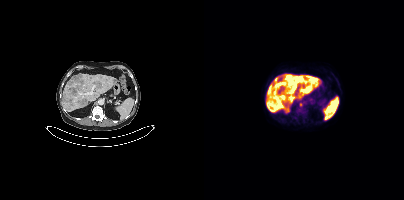
Left: CT. Right: PSMA PET, same axial level, [18F]PSMA-1007 tracer. Slice 226 of 431.
Coordinates are pixels of the whole 404×200 image, on the PET (right) panel. PSMA-avid tumor lesion bounding boxes:
| # | x0 | y0 | x1 | y1 |
|---|---|---|---|---|
| 1 | 296 | 75 | 303 | 82 |
Small PSMA-avid foci (2 to 4 PET voxels across) near (center x, center y): (300, 104); (302, 86); (310, 98).